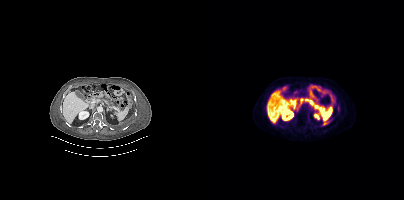
Technique: Left: CT. Right: PSMA PET, same axial level, 18F-PSMA tracer. slice position z = -1452 mm. PET matrix 200×200, 4.1 mm in-plane voxel size.
Findings: Coordinates are pixels of the whole 404×200 image, on the PET (right) panel. PSMA-avid tumor lesion bounding box (x1, y1, x2, y2): x1=306 y1=100 x2=310 y2=103.